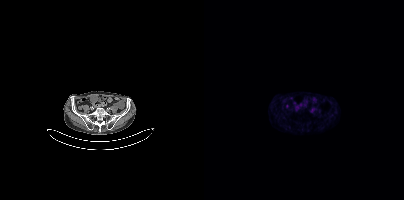
Left: CT. Right: PSMA PET, same axial level, 18F tracer. This slice has no annotated PSMA-avid lesion.